Left: CT. Right: PSMA PET, same axial level, 18F tracer. Acquired on GE Discovery 690. Slice position z = -545 mm. PET matrix 256×256, 2.7 mm in-plane voxel size.
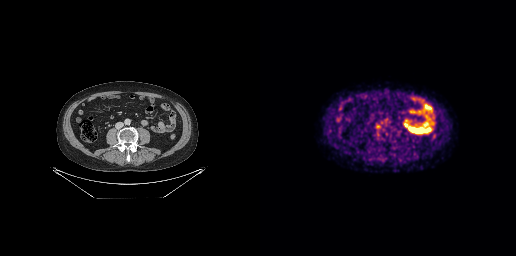
This slice has no annotated PSMA-avid lesion.